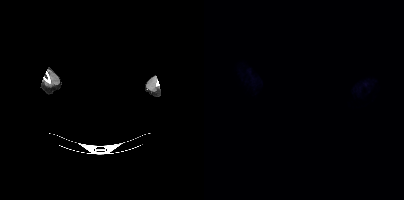
Findings: This slice has no annotated PSMA-avid lesion.
- Paired axial CT (left) and PSMA PET (right), 18F-PSMA tracer
- de-identified by setting a box covering the face to black before release